Paired axial CT (left) and PSMA PET (right), 18F-PSMA tracer. Acquired on Siemens Biograph mCT Flow 20. Slice 99 of 419.
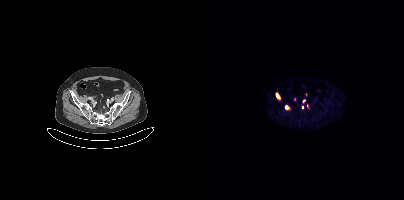
Coordinates are pixels of the whole 404×200 image, on the PET (right) panel. (showing 4 of 5 foci) Small PSMA-avid foci (2 to 4 PET voxels across) near (center x, center y): (277, 95), (286, 107), (302, 107), (304, 101).